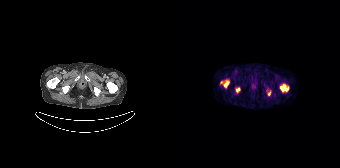
{"modality":"PSMA PET/CT","view":"axial","tracer":"[68Ga]Ga-PSMA-11","image_size":[340,168],"boxes_on":"pet_panel","coord_format":"x0,y0,x1,y1","lesion_bboxes":[[280,84,288,92],[220,80,229,87],[236,87,240,92],[268,91,270,95]]}